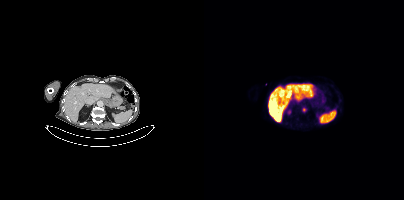
Left: CT. Right: PSMA PET, same axial level, 18F-PSMA tracer. Coordinates are pixels of the whole 404×200 image, on the PET (right) panel. Small PSMA-avid focus (2 to 4 PET voxels across) near (center x, center y): (304, 109).